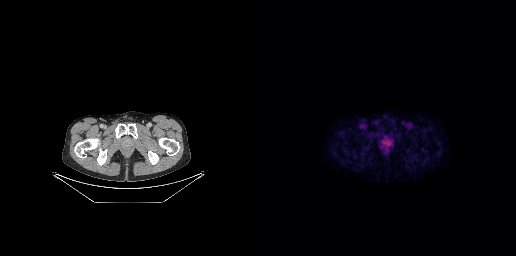
Coordinates are pixels of the whole 516×256 image, on the PET (right) panel. (showing 1 of 2 foci) PSMA-avid tumor lesion bounding box (x0, y0)-(x1, y1): (381, 139)-(392, 151).